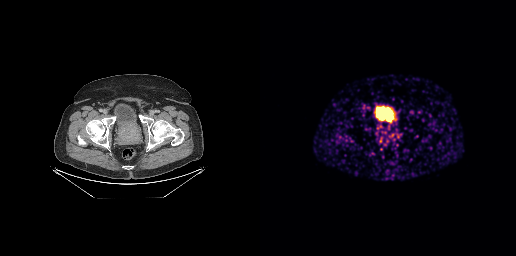
{"image_size":[516,256],"boxes_on":"pet_panel","coord_format":"x0,y0,x1,y1","lesion_bboxes":[[380,136,383,142],[382,132,386,134],[386,135,388,141]],"modality":"PSMA PET/CT","view":"axial","tracer":"68Ga"}